modality: PSMA PET/CT | tracer: [68Ga]Ga-PSMA-11 | view: axial
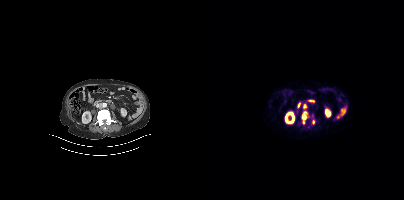
Coordinates are pixels of the whole 404×200 image, on the PET (right) panel. PSMA-avid tumor lesion bounding boxes (x0,y0,x1,y1): [302,111,306,124] [303,104,307,109]. Small PSMA-avid focus (2 to 4 PET voxels across) near (center x, center y): (313, 121).